modality: PSMA PET/CT | tracer: 18F | view: axial | PET matrix: 200×200
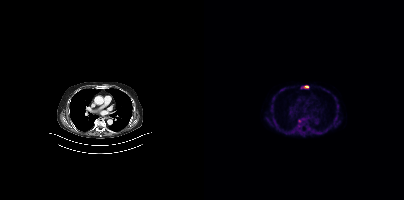
Coordinates are pixels of the whole 404×200 image, on the PET (right) panel. (showing 4 of 5 foci) PSMA-avid tumor lesion bounding box (x0,y0,x1,y1): [307,126,310,130]. Small PSMA-avid foci (2 to 4 PET voxels across) near (center x, center y): (306, 87); (299, 121); (299, 125).